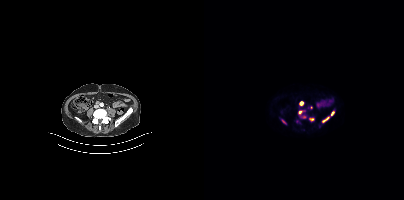
Coordinates are pixels of the whole 404×200 image, on the PET (right) panel. (showing 7 of 8 foci) PSMA-avid tumor lesion bounding boxes (x0,y0,x1,y1): [322,116,329,122] [300,101,303,105] [331,111,334,115] [310,118,314,121]. Small PSMA-avid foci (2 to 4 PET voxels across) near (center x, center y): (300, 112) (304, 116) (283, 121).